Technique: Paired axial CT (left) and PSMA PET (right), 18F-PSMA tracer. slice position z = -844 mm.
Note: An anonymization step blacked out a rectangle over the head in this scan.
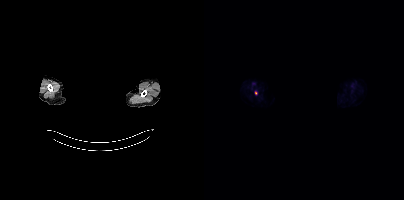
Findings: Coordinates are pixels of the whole 404×200 image, on the PET (right) panel. Small PSMA-avid focus (2 to 4 PET voxels across) near (center x, center y): (256, 93).